modality: PSMA PET/CT | tracer: 18F-PSMA | view: axial | PET matrix: 256×256
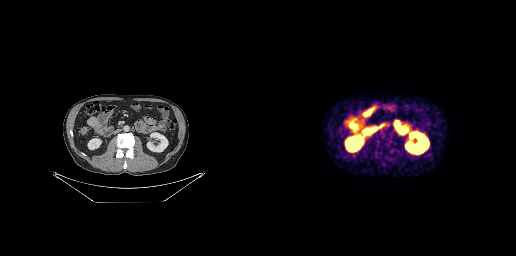
Coordinates are pixels of the whole 516×256 image, on the PET (right) panel. PSMA-avid tumor lesion bounding box (x1, y1, x2, y2): x1=376 y1=143 x2=379 y2=147. Small PSMA-avid focus (2 to 4 PET voxels across) near (center x, center y): (391, 150).